- Two-panel axial: CT | PSMA PET, 18F tracer
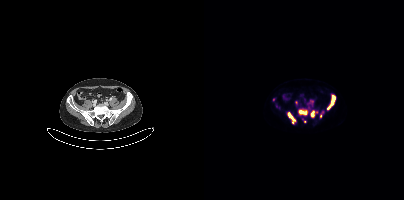
Findings: Coordinates are pixels of the whole 404×200 image, on the PET (right) panel. (showing 8 of 9 foci) PSMA-avid tumor lesion bounding boxes (x0,y0,x1,y1): [298,109,307,115], [288,113,296,124], [311,110,317,116], [332,96,334,104]. Small PSMA-avid foci (2 to 4 PET voxels across) near (center x, center y): (304, 120), (320, 115), (273, 99), (328, 107).